modality: PSMA PET/CT | tracer: 68Ga | view: axial
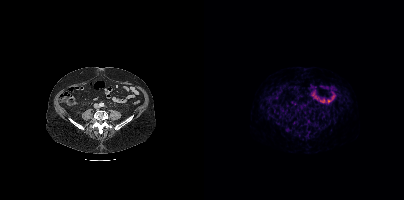
No PSMA-avid tumor lesions on this slice.